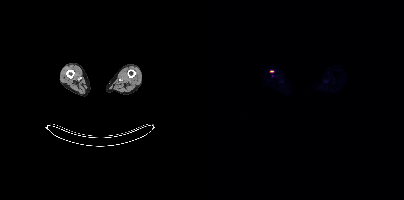
Coordinates are pixels of the whole 404×200 image, on the PET (right) panel. Small PSMA-avid focus (2 to 4 PET voxels across) near (center x, center y): (271, 71). Paired axial CT (left) and PSMA PET (right), [18F]PSMA-1007 tracer. Acquired on Siemens Biograph mCT Flow 20. PET matrix 200×200, 4.1 mm in-plane voxel size.